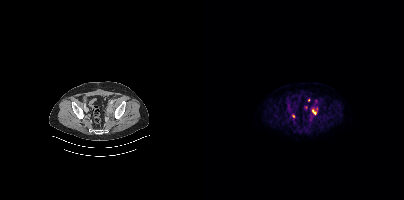
Technique: Left: CT. Right: PSMA PET, same axial level, [18F]PSMA-1007 tracer. acquired on Siemens Biograph mCT Flow 20. slice position z = -848 mm.
Findings: Coordinates are pixels of the whole 404×200 image, on the PET (right) panel. (showing 2 of 3 foci) PSMA-avid tumor lesion bounding box (x0, y0)-(x1, y1): (312, 108)-(317, 114). Small PSMA-avid focus (2 to 4 PET voxels across) near (center x, center y): (293, 115).